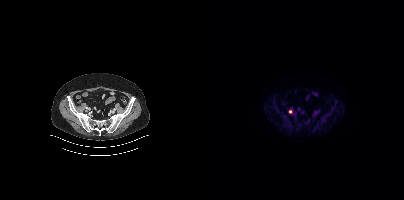
Coordinates are pixels of the whole 404×200 image, on the PET (right) panel. Small PSMA-avid focus (2 to 4 PET voxels across) near (center x, center y): (290, 111).